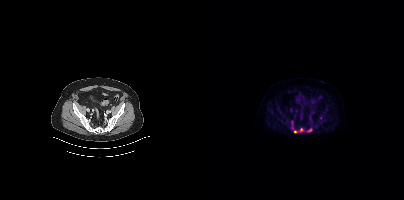
Coordinates are pixels of the whole 404×200 image, on the PET (right) panel. (showing 3 of 5 foci) PSMA-avid tumor lesion bounding box (x1, y1, x2, y2): x1=307 y1=128 x2=312 y2=132. Small PSMA-avid foci (2 to 4 PET voxels across) near (center x, center y): (301, 129) | (295, 131).